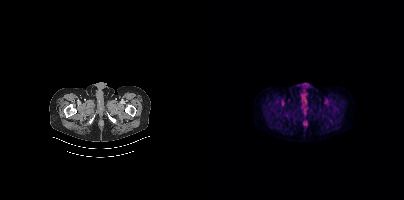
Technique: Left: CT. Right: PSMA PET, same axial level, 18F tracer. slice position z = -146 mm.
Findings: Negative for PSMA-avid disease on this slice.